Left: CT. Right: PSMA PET, same axial level, 68Ga-PSMA tracer. PET matrix 256×256, 2.7 mm in-plane voxel size.
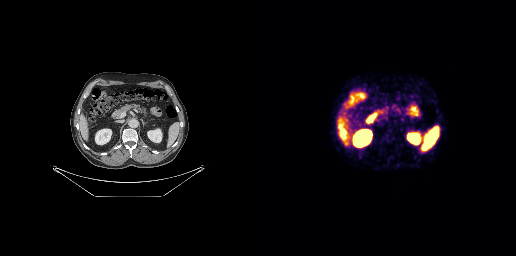
No PSMA-avid tumor lesions on this slice.